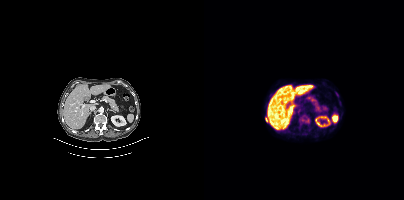
Coordinates are pixels of the whole 404×200 image, on the PET (right) panel. PSMA-avid tumor lesion bounding box (x1, y1, x2, y2): x1=300 y1=114 x2=310 y2=124. Small PSMA-avid focus (2 to 4 PET voxels across) near (center x, center y): (266, 119).